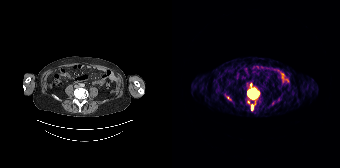
Coordinates are pixels of the whole 340×168 image, on the PET (right) panel. PSMA-avid tumor lesion bounding boxes (partial; 2 more foci not listed):
| # | x0 | y0 | x1 | y1 |
|---|---|---|---|---|
| 1 | 247 | 89 | 257 | 98 |
| 2 | 251 | 105 | 253 | 110 |
Small PSMA-avid focus (2 to 4 PET voxels across) near (center x, center y): (248, 101).
Left: CT. Right: PSMA PET, same axial level, 68Ga-PSMA tracer. Slice 88 of 195. PET matrix 168×168, 4.1 mm in-plane voxel size.